Left: CT. Right: PSMA PET, same axial level, 68Ga tracer. Slice position z = -532 mm. PET matrix 256×256, 2.7 mm in-plane voxel size.
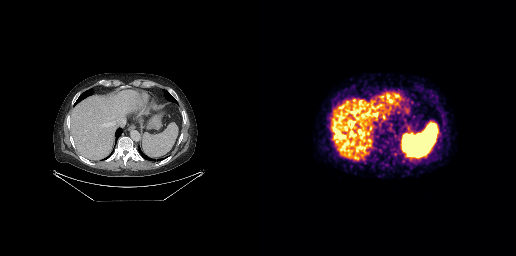
No PSMA-avid tumor lesions on this slice.